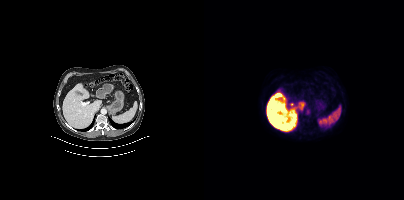
modality: PSMA PET/CT | tracer: [18F]PSMA-1007 | view: axial
No PSMA-avid tumor lesions on this slice.